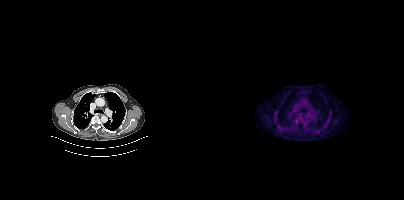
Findings: Coordinates are pixels of the whole 404×200 image, on the PET (right) panel. Small PSMA-avid focus (2 to 4 PET voxels across) near (center x, center y): (297, 121).
- Paired axial CT (left) and PSMA PET (right), [18F]PSMA-1007 tracer
- acquired on Siemens Biograph mCT Flow 20
- slice position z = 440 mm